Paired axial CT (left) and PSMA PET (right), [18F]PSMA-1007 tracer.
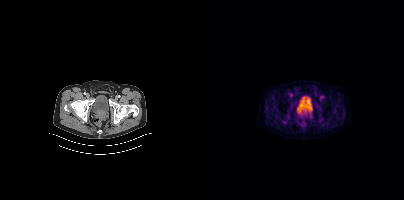
Coordinates are pixels of the whole 404×200 image, on the PET (right) panel. Small PSMA-avid focus (2 to 4 PET voxels across) near (center x, center y): (305, 113).